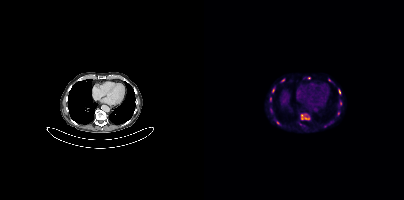
Left: CT. Right: PSMA PET, same axial level, 18F tracer. Acquired on Siemens Biograph mCT Flow 20. PET matrix 200×200, 4.1 mm in-plane voxel size. Coordinates are pixels of the whole 404×200 image, on the PET (right) panel. (showing 7 of 10 foci) PSMA-avid tumor lesion bounding box (x1, y1, x2, y2): x1=339 y1=89 x2=340 y2=93. Small PSMA-avid foci (2 to 4 PET voxels across) near (center x, center y): (273, 90) | (283, 80) | (340, 103) | (270, 99) | (308, 77) | (301, 115).